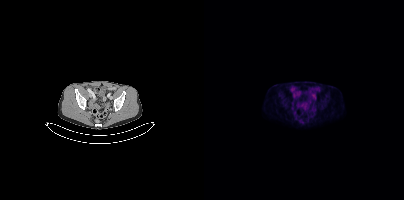
Left: CT. Right: PSMA PET, same axial level, [18F]PSMA-1007 tracer. PET matrix 200×200, 4.1 mm in-plane voxel size. No PSMA-avid tumor lesions on this slice.